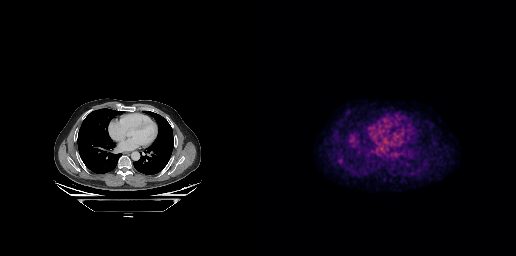
Two-panel axial: CT | PSMA PET, 18F tracer. Acquired on GE Discovery 690. Slice 181 of 263.
Coordinates are pixels of the whole 516×256 image, on the PET (right) panel. PSMA-avid tumor lesion bounding boxes:
| # | x0 | y0 | x1 | y1 |
|---|---|---|---|---|
| 1 | 338 | 159 | 342 | 162 |